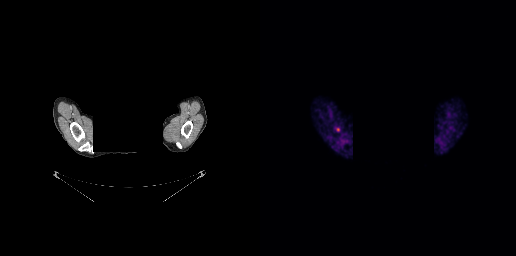
{"modality":"PSMA PET/CT","view":"axial","tracer":"[68Ga]Ga-PSMA-11","image_size":[516,256],"boxes_on":"pet_panel","coord_format":"x0,y0,x1,y1","redaction":"privacy mask over head","lesion_bboxes":[],"small_foci_centers":[[337,129]]}